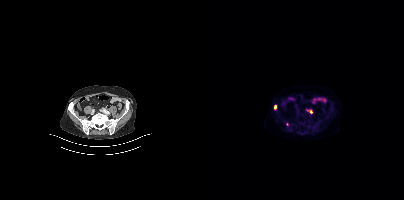
- Left: CT. Right: PSMA PET, same axial level, [18F]PSMA-1007 tracer
- PET matrix 200×200, 4.1 mm in-plane voxel size
Findings: Coordinates are pixels of the whole 404×200 image, on the PET (right) panel. (showing 2 of 4 foci) PSMA-avid tumor lesion bounding box (x0,y0,x1,y1): [274,105,276,109]. Small PSMA-avid focus (2 to 4 PET voxels across) near (center x, center y): (311, 111).